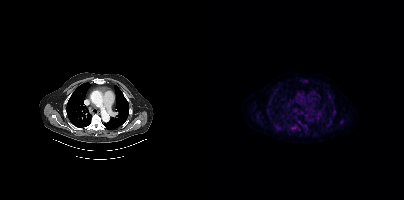
modality: PSMA PET/CT | tracer: 18F-PSMA | view: axial | PET matrix: 200×200
Coordinates are pixels of the whole 404×200 image, on the PET (right) panel. (showing 1 of 2 foci) Small PSMA-avid focus (2 to 4 PET voxels across) near (center x, center y): (293, 127).